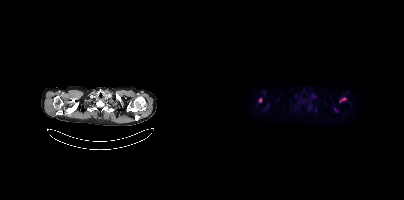
Left: CT. Right: PSMA PET, same axial level, 18F-PSMA tracer. Acquired on Siemens Biograph mCT Flow 20.
Coordinates are pixels of the whole 404×200 image, on the PET (right) panel. PSMA-avid tumor lesion bounding boxes (partial; 1 more focus not listed):
| # | x0 | y0 | x1 | y1 |
|---|---|---|---|---|
| 1 | 339 | 98 | 346 | 102 |
| 2 | 259 | 98 | 262 | 102 |